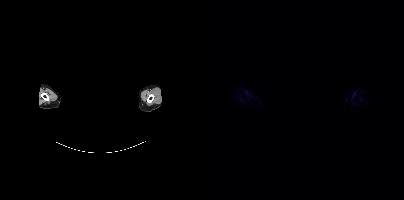
- Two-panel axial: CT | PSMA PET, 18F tracer
- PET matrix 200×200, 4.1 mm in-plane voxel size
- a rectangle over the head was blacked out to remove identifiable facial features
Findings: No tumor lesions annotated on this slice.